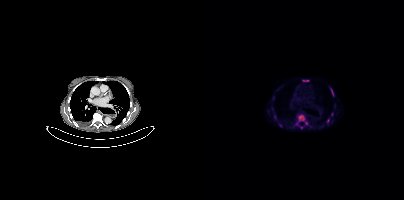
Coordinates are pixels of the whole 404×200 image, on the PET (right) panel. (showing 8 of 10 foci) PSMA-avid tumor lesion bounding boxes (x0, y0)-(x1, y1): (298, 115)-(304, 121) / (330, 88)-(333, 95) / (303, 80)-(308, 81). Small PSMA-avid foci (2 to 4 PET voxels across) near (center x, center y): (328, 120) / (306, 123) / (273, 97) / (301, 127) / (296, 123). Paired axial CT (left) and PSMA PET (right), 18F-PSMA tracer.